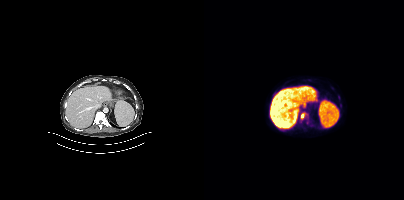
Left: CT. Right: PSMA PET, same axial level, 18F tracer. Acquired on Siemens Biograph mCT Flow 20. PET matrix 200×200, 4.1 mm in-plane voxel size. Coordinates are pixels of the whole 404×200 image, on the PET (right) panel. (showing 1 of 2 foci) Small PSMA-avid focus (2 to 4 PET voxels across) near (center x, center y): (303, 114).